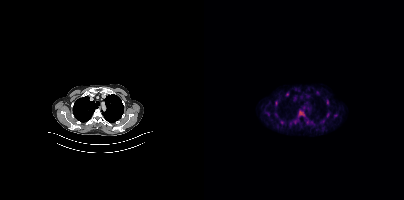
{"image_size":[404,200],"boxes_on":"pet_panel","coord_format":"x0,y0,x1,y1","lesion_bboxes":[[326,113,329,117],[326,99,328,104]],"small_foci_centers":[[335,115],[322,121],[282,122],[268,113],[275,114]],"modality":"PSMA PET/CT","view":"axial","tracer":"18F"}